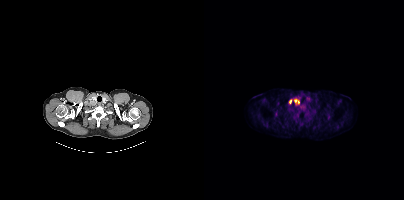
{"modality":"PSMA PET/CT","view":"axial","tracer":"[18F]PSMA-1007","image_size":[404,200],"boxes_on":"pet_panel","coord_format":"x0,y0,x1,y1","lesion_bboxes":[[294,99,299,104],[289,99,292,103]]}